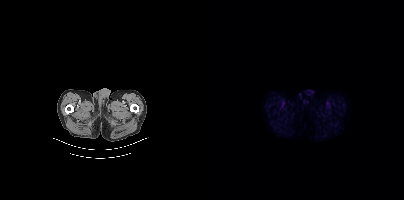
No PSMA-avid tumor lesions on this slice. Left: CT. Right: PSMA PET, same axial level, 18F tracer. Acquired on Siemens Biograph mCT Flow 20. Slice position z = -1562 mm. PET matrix 200×200, 4.1 mm in-plane voxel size.